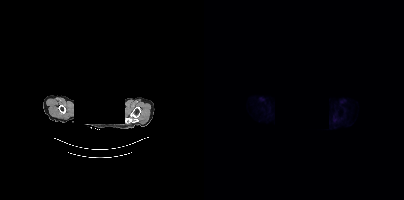
Negative for PSMA-avid disease on this slice.
Any black rectangle over the head is a privacy mask, not anatomy.